Left: CT. Right: PSMA PET, same axial level, 68Ga-PSMA tracer. Acquired on GE Discovery 690. Slice position z = -585 mm. PET matrix 256×256, 2.7 mm in-plane voxel size.
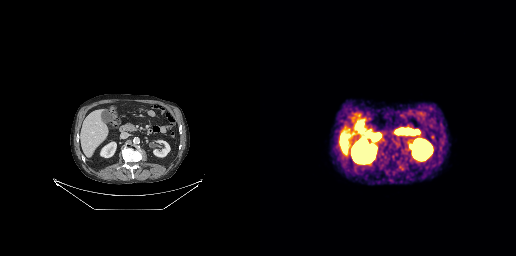
Negative for PSMA-avid disease on this slice.